- Paired axial CT (left) and PSMA PET (right), 68Ga tracer
- acquired on GE Discovery 690
- slice position z = -589 mm
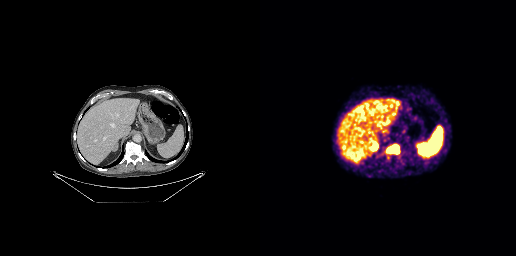
Findings: Coordinates are pixels of the whole 516×256 image, on the PET (right) panel. (showing 2 of 3 foci) PSMA-avid tumor lesion bounding box (x0,y0,x1,y1): [387,145,399,153]. Small PSMA-avid focus (2 to 4 PET voxels across) near (center x, center y): (388, 157).